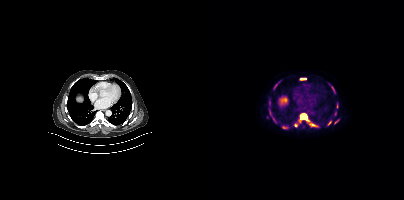
Coordinates are pixels of the whole 404×200 image, on the PET (right) panel. (showing 9 of 11 foci) PSMA-avid tumor lesion bounding boxes (x0,y0,x1,y1): [298,113,307,122] [273,83,277,89] [284,125,288,129] [300,78,306,79] [332,87,334,91]. Small PSMA-avid foci (2 to 4 PET voxels across) near (center x, center y): (295, 125) (317, 126) (275, 121) (329, 123).